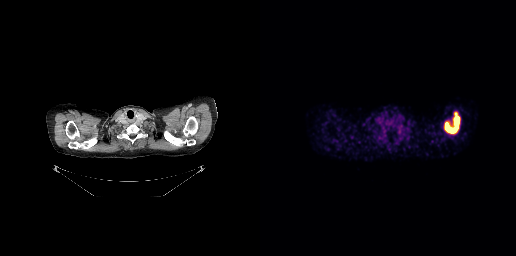
{"modality":"PSMA PET/CT","view":"axial","tracer":"68Ga","image_size":[516,256],"boxes_on":"pet_panel","coord_format":"x0,y0,x1,y1","lesion_bboxes":[[444,112,460,133]]}